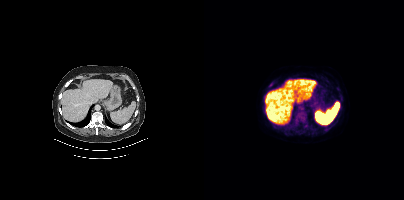
modality: PSMA PET/CT | tracer: [18F]PSMA-1007 | view: axial | PET matrix: 200×200
Coordinates are pixels of the whole 404×200 image, on the PET (right) panel. (showing 4 of 5 foci) PSMA-avid tumor lesion bounding boxes (x0, y0)-(x1, y1): (293, 111)-(305, 126); (302, 120)-(307, 125). Small PSMA-avid foci (2 to 4 PET voxels across) near (center x, center y): (340, 97); (338, 88).